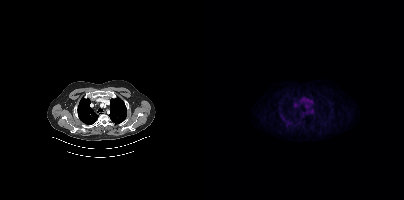
{"modality":"PSMA PET/CT","view":"axial","tracer":"[18F]PSMA-1007","image_size":[404,200],"boxes_on":"pet_panel","coord_format":"x0,y0,x1,y1","psma_avid_lesions":false}